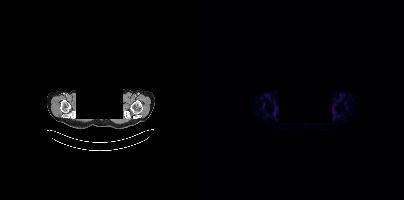
Technique: Two-panel axial: CT | PSMA PET, 68Ga-PSMA tracer. PET matrix 200×200, 4.1 mm in-plane voxel size.
Note: Privacy masking over the head, with the pixels inside a rectangle set to black.
Findings: Negative for PSMA-avid disease on this slice.